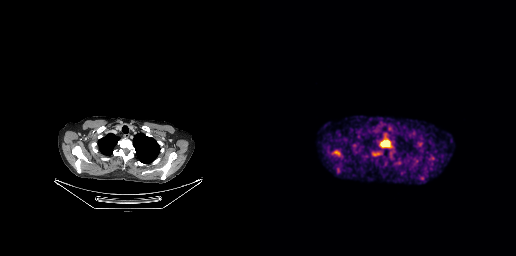
Coordinates are pixels of the whole 516×256 image, on the PET (right) panel. PSMA-avid tumor lesion bounding boxes (x1, y1, x2, y2): x1=380 y1=140 x2=390 y2=146 / x1=332 y1=150 x2=340 y2=156.